Left: CT. Right: PSMA PET, same axial level, 68Ga tracer. Acquired on Siemens Biograph 64-4R TruePoint.
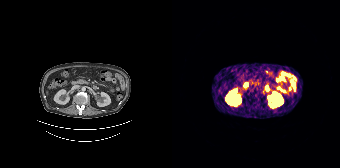
No PSMA-avid tumor lesions on this slice.